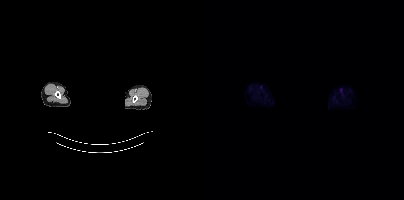
A rectangle over the head was blacked out to remove identifiable facial features. Two-panel axial: CT | PSMA PET, [18F]PSMA-1007 tracer. No tumor lesions annotated on this slice.